Left: CT. Right: PSMA PET, same axial level, 18F-PSMA tracer. Acquired on Siemens Biograph mCT Flow 20. Slice 288 of 407.
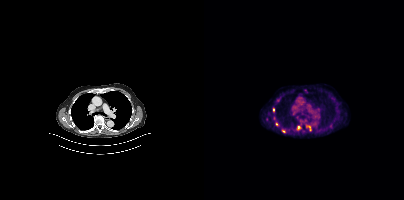
Coordinates are pixels of the whole 404×200 image, on the PET (right) panel. PSMA-avid tumor lesion bounding boxes:
| # | x0 | y0 | x1 | y1 |
|---|---|---|---|---|
| 1 | 306 | 125 | 311 | 130 |
Small PSMA-avid foci (2 to 4 PET voxels across) near (center x, center y): (299, 127); (273, 109); (283, 131); (276, 124).